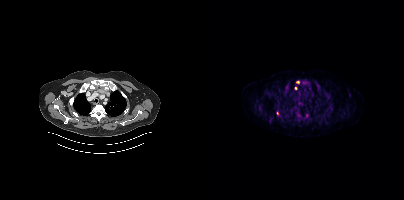
Technique: Left: CT. Right: PSMA PET, same axial level, 18F tracer. PET matrix 200×200, 4.1 mm in-plane voxel size.
Findings: Coordinates are pixels of the whole 404×200 image, on the PET (right) panel. (showing 12 of 13 foci) PSMA-avid tumor lesion bounding boxes (x1, y1, x2, y2): x1=295 y1=112 x2=309 y2=123; x1=325 y1=93 x2=330 y2=99; x1=258 y1=105 x2=262 y2=109; x1=318 y1=87 x2=320 y2=91. Small PSMA-avid foci (2 to 4 PET voxels across) near (center x, center y): (270, 120); (297, 82); (285, 93); (304, 82); (295, 88); (331, 107); (277, 113); (291, 114).